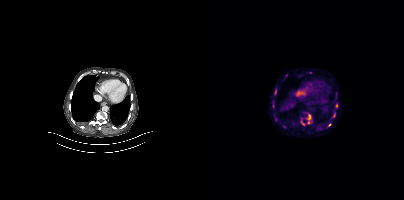
Coordinates are pixels of the whole 404×200 image, on the PET (right) panel. (showing 10 of 11 foci) PSMA-avid tumor lesion bounding boxes (x1, y1, x2, y2): x1=303 y1=111 x2=311 y2=123 / x1=335 y1=103 x2=338 y2=108 / x1=301 y1=118 x2=305 y2=125 / x1=332 y1=112 x2=335 y2=117 / x1=308 y1=71 x2=312 y2=73 / x1=327 y1=123 x2=331 y2=127 / x1=274 y1=90 x2=276 y2=94. Small PSMA-avid foci (2 to 4 PET voxels across) near (center x, center y): (286, 75) / (336, 92) / (273, 112).